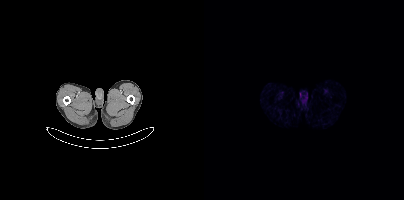
No tumor lesions annotated on this slice. Left: CT. Right: PSMA PET, same axial level, 68Ga tracer. Acquired on Siemens Biograph mCT Flow 20.